Two-panel axial: CT | PSMA PET, 18F-PSMA tracer. Slice position z = -173 mm.
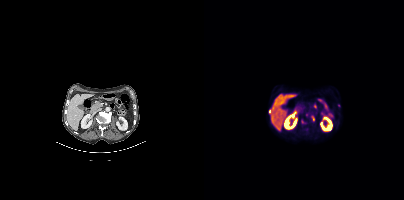
Coordinates are pixels of the whole 404×200 image, on the PET (right) panel. PSMA-avid tumor lesion bounding box (x1, y1, x2, y2): x1=312 y1=116 x2=314 y2=120. Small PSMA-avid foci (2 to 4 PET voxels across) near (center x, center y): (339, 105); (269, 111); (302, 120).